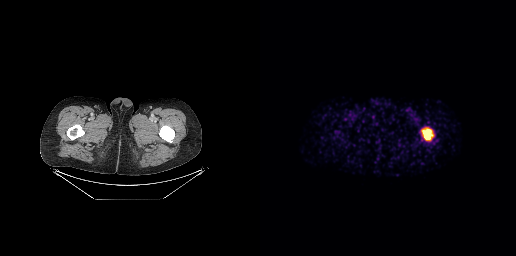
Coordinates are pixels of the whole 516×256 image, on the PET (right) panel. PSMA-avid tumor lesion bounding boxes:
| # | x0 | y0 | x1 | y1 |
|---|---|---|---|---|
| 1 | 421 | 128 | 433 | 140 |
Left: CT. Right: PSMA PET, same axial level, 68Ga tracer. Slice 41 of 299. PET matrix 256×256, 2.7 mm in-plane voxel size.